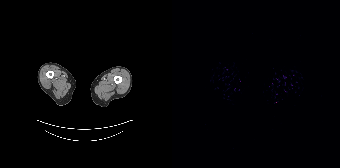
Negative for PSMA-avid disease on this slice.
modality: PSMA PET/CT | tracer: [18F]PSMA-1007 | view: axial | PET matrix: 168×168